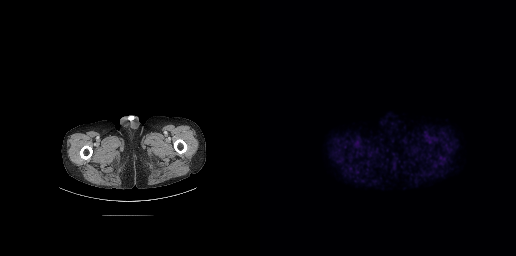
This slice has no annotated PSMA-avid lesion.